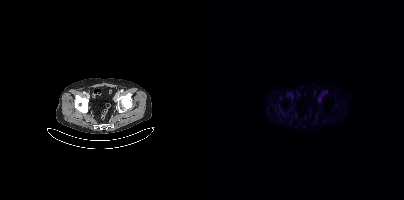
modality: PSMA PET/CT | tracer: 18F | view: axial | PET matrix: 200×200
No tumor lesions annotated on this slice.